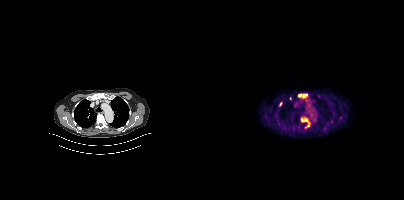
Left: CT. Right: PSMA PET, same axial level, 18F tracer. Slice position z = -359 mm. PET matrix 200×200, 4.1 mm in-plane voxel size.
Coordinates are pixels of the whole 404×200 image, on the PET (right) panel. PSMA-avid tumor lesion bounding boxes (partial; 2 more foci not listed):
| # | x0 | y0 | x1 | y1 |
|---|---|---|---|---|
| 1 | 298 | 94 | 307 | 98 |
| 2 | 301 | 118 | 309 | 126 |
Small PSMA-avid focus (2 to 4 PET voxels across) near (center x, center y): (280, 104).